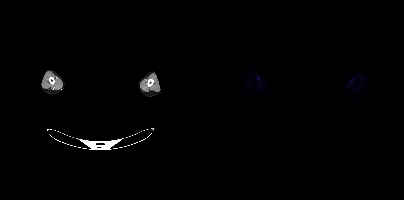
{"modality":"PSMA PET/CT","view":"axial","tracer":"18F","image_size":[404,200],"boxes_on":"pet_panel","coord_format":"x0,y0,x1,y1","redaction":"facial region redacted","psma_avid_lesions":false}